- Left: CT. Right: PSMA PET, same axial level, 18F-PSMA tracer
- slice 183 of 401
- PET matrix 200×200, 4.1 mm in-plane voxel size
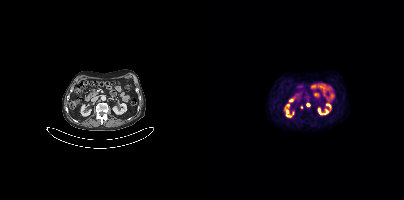
Findings: Coordinates are pixels of the whole 404×200 image, on the PET (right) panel. (showing 1 of 2 foci) Small PSMA-avid focus (2 to 4 PET voxels across) near (center x, center y): (308, 104).